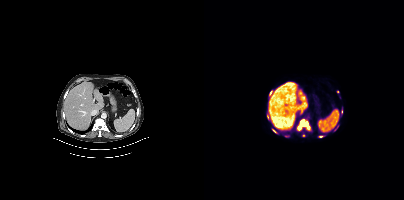
Left: CT. Right: PSMA PET, same axial level, [18F]PSMA-1007 tracer. Acquired on Siemens Biograph mCT Flow 20. Slice position z = 34 mm. PET matrix 200×200, 4.1 mm in-plane voxel size. Coordinates are pixels of the whole 404×200 image, on the PET (right) panel. (showing 4 of 5 foci) PSMA-avid tumor lesion bounding boxes (x0,y0,x1,y1): [298,119,309,129]; [272,129,276,132]. Small PSMA-avid foci (2 to 4 PET voxels across) near (center x, center y): (320, 136); (270, 92).